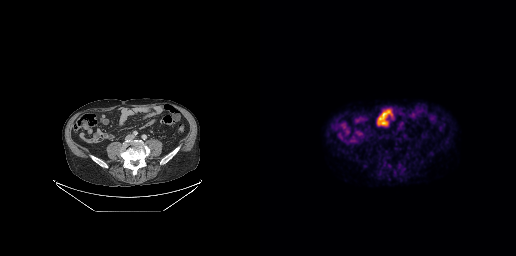
modality: PSMA PET/CT | tracer: 18F | view: axial
Negative for PSMA-avid disease on this slice.